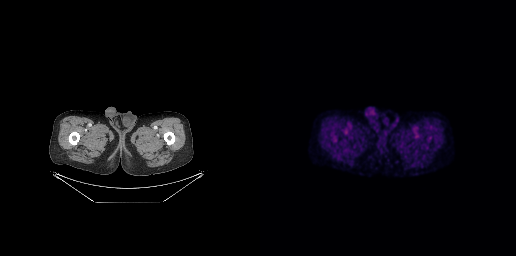
{"image_size":[516,256],"boxes_on":"pet_panel","coord_format":"x0,y0,x1,y1","psma_avid_lesions":false,"modality":"PSMA PET/CT","view":"axial","tracer":"[18F]PSMA-1007"}